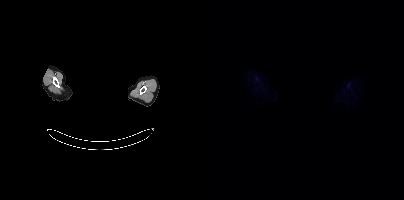
Findings: This slice has no annotated PSMA-avid lesion.
- head region blanked for anonymization (face removed)
- Left: CT. Right: PSMA PET, same axial level, 18F-PSMA tracer
- acquired on Siemens Biograph mCT Flow 20
- slice 367 of 395